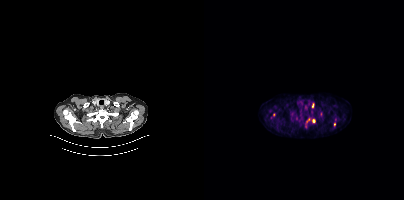
Left: CT. Right: PSMA PET, same axial level, 18F-PSMA tracer. Acquired on Siemens Biograph mCT Flow 20. Slice 334 of 405. PET matrix 200×200, 4.1 mm in-plane voxel size. Coordinates are pixels of the whole 404×200 image, on the PET (right) panel. PSMA-avid tumor lesion bounding boxes (x0,y0,x1,y1): [312,103,313,107], [307,118,309,122]. Small PSMA-avid foci (2 to 4 PET voxels across) near (center x, center y): (313, 120), (273, 114), (334, 124).